modality: PSMA PET/CT | tracer: 18F-PSMA | view: axial | PET matrix: 256×256
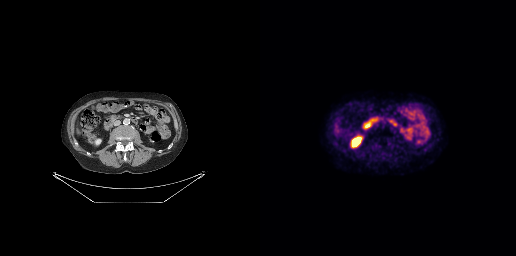
No PSMA-avid tumor lesions on this slice.